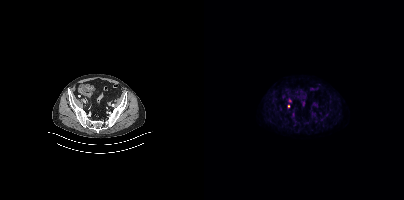
Coordinates are pixels of the whole 404×200 image, on the PET (right) panel. Small PSMA-avid focus (2 to 4 PET voxels across) near (center x, center y): (288, 105). Left: CT. Right: PSMA PET, same axial level, 18F-PSMA tracer. Acquired on Siemens Biograph mCT Flow 20. PET matrix 200×200, 4.1 mm in-plane voxel size.